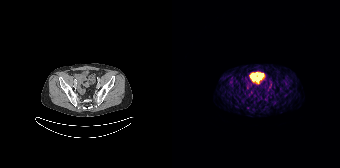
{"image_size":[340,168],"boxes_on":"pet_panel","coord_format":"x0,y0,x1,y1","psma_avid_lesions":false,"modality":"PSMA PET/CT","view":"axial","tracer":"[68Ga]Ga-PSMA-11"}